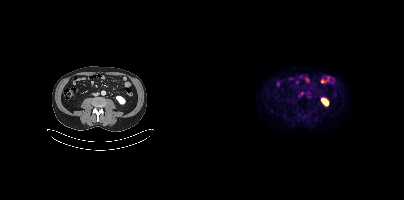
{"modality":"PSMA PET/CT","view":"axial","tracer":"[18F]PSMA-1007","image_size":[404,200],"boxes_on":"pet_panel","coord_format":"x0,y0,x1,y1","lesion_bboxes":[],"small_foci_centers":[[301,93]]}